Two-panel axial: CT | PSMA PET, 68Ga-PSMA tracer.
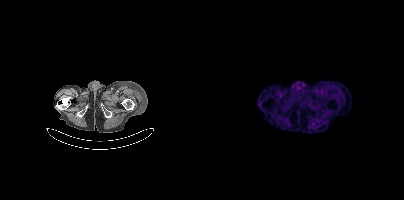
No tumor lesions annotated on this slice.